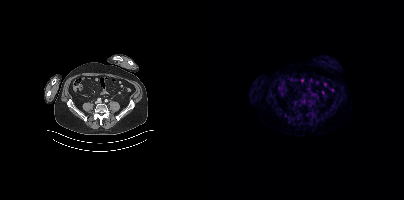
- Paired axial CT (left) and PSMA PET (right), 68Ga-PSMA tracer
Findings: No tumor lesions annotated on this slice.